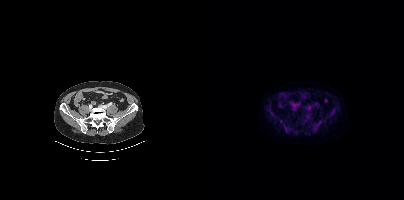
No tumor lesions annotated on this slice.